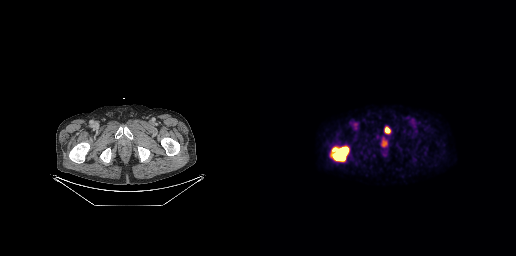
Two-panel axial: CT | PSMA PET, 18F-PSMA tracer. Acquired on GE Discovery 690. PET matrix 256×256, 2.7 mm in-plane voxel size.
Coordinates are pixels of the whole 516×256 image, on the PET (right) panel. PSMA-avid tumor lesion bounding boxes:
| # | x0 | y0 | x1 | y1 |
|---|---|---|---|---|
| 1 | 330 | 145 | 349 | 162 |
| 2 | 381 | 141 | 387 | 147 |
| 3 | 385 | 127 | 390 | 133 |